Technique: Left: CT. Right: PSMA PET, same axial level, 18F-PSMA tracer. acquired on Siemens Biograph mCT Flow 20.
Note: Head region blanked for anonymization (face removed).
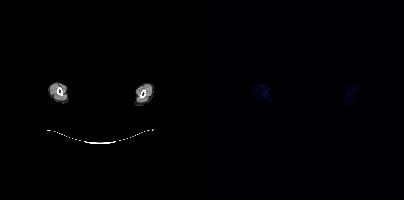
Findings: No tumor lesions annotated on this slice.